- Two-panel axial: CT | PSMA PET, 68Ga-PSMA tracer
- slice 184 of 411
- PET matrix 200×200, 4.1 mm in-plane voxel size
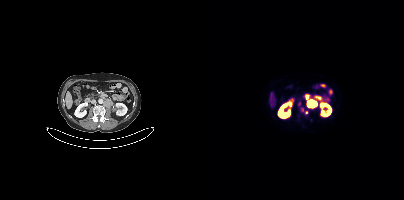
Findings: Coordinates are pixels of the whole 404×200 image, on the PET (right) panel. PSMA-avid tumor lesion bounding box (x1, y1, x2, y2): x1=301 y1=108 x2=304 y2=112. Small PSMA-avid foci (2 to 4 PET voxels across) near (center x, center y): (299, 103) / (306, 112).